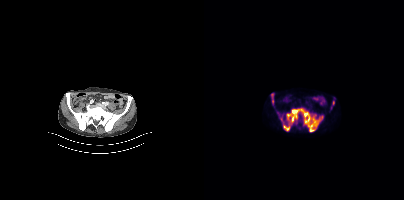
Coordinates are pixels of the whole 404×200 image, on the PET (right) panel. (showing 4 of 6 foci) PSMA-avid tumor lesion bounding boxes (x1, y1, x2, y2): x1=283 y1=108 x2=323 y2=131 / x1=271 y1=93 x2=273 y2=98. Small PSMA-avid foci (2 to 4 PET voxels across) near (center x, center y): (333, 102) / (272, 101). Two-panel axial: CT | PSMA PET, [18F]PSMA-1007 tracer. Acquired on Siemens Biograph mCT Flow 20. PET matrix 200×200, 4.1 mm in-plane voxel size.